Two-panel axial: CT | PSMA PET, 18F-PSMA tracer. Acquired on GE Discovery 690.
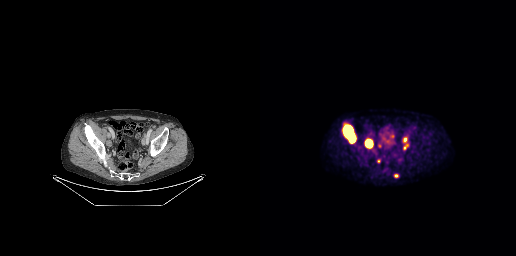
Coordinates are pixels of the whole 516×256 image, on the PET (right) panel. (showing 5 of 7 foci) PSMA-avid tumor lesion bounding boxes (x1, y1, x2, y2): x1=344 y1=126 x2=355 y2=142; x1=366 y1=140 x2=372 y2=147. Small PSMA-avid foci (2 to 4 PET voxels across) near (center x, center y): (378, 145); (378, 160); (404, 147).